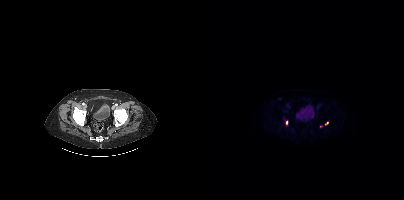
Coordinates are pixels of the whole 404×200 image, on the PET (right) panel. (showing 2 of 3 foci) Small PSMA-avid foci (2 to 4 PET voxels across) near (center x, center y): (326, 122) | (286, 122).